- Paired axial CT (left) and PSMA PET (right), 68Ga tracer
- PET matrix 200×200, 4.1 mm in-plane voxel size
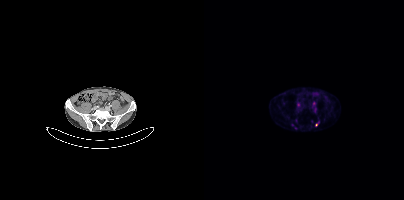
Findings: Coordinates are pixels of the whole 404×200 image, on the PET (right) panel. (showing 4 of 5 foci) Small PSMA-avid foci (2 to 4 PET voxels across) near (center x, center y): (298, 104) | (292, 125) | (316, 124) | (311, 121).